The head region is masked for de-identification.
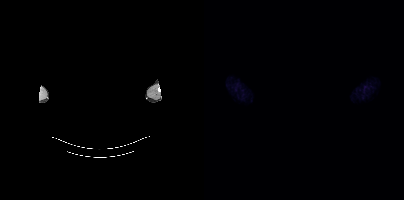
No PSMA-avid tumor lesions on this slice.